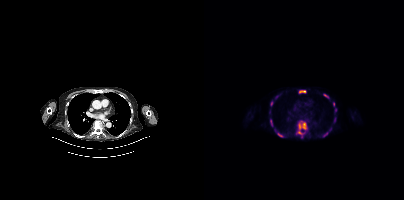
Coordinates are pixels of the whole 404×200 image, on the PET (right) panel. (showing 12 of 14 foci) PSMA-avid tumor lesion bounding boxes (x0,y0,x1,y1): [296,120,307,138]; [299,90,305,92]; [270,119,273,126]; [278,133,283,137]; [323,94,328,98]; [270,101,273,105]. Small PSMA-avid foci (2 to 4 PET voxels across) near (center x, center y): (276, 97); (333, 104); (335, 110); (324, 135); (330, 129); (327, 132).